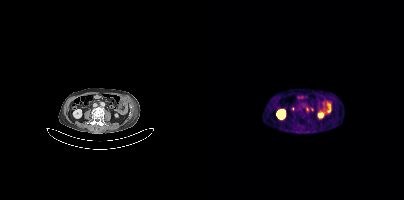
Paired axial CT (left) and PSMA PET (right), 68Ga tracer. Acquired on Siemens Biograph mCT Flow 20. PET matrix 200×200, 4.1 mm in-plane voxel size. Coordinates are pixels of the whole 404×200 image, on the PET (right) panel. Small PSMA-avid focus (2 to 4 PET voxels across) near (center x, center y): (307, 109).